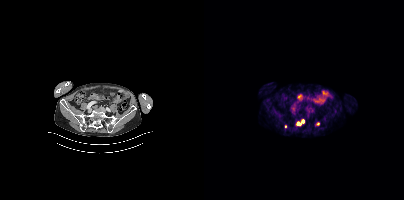
Coordinates are pixels of the whole 404×200 image, on the PET (right) panel. PSMA-avid tumor lesion bounding box (x1, y1, x2, y2): x1=296 y1=119 x2=304 y2=126. Small PSMA-avid foci (2 to 4 PET voxels across) near (center x, center y): (285, 126); (317, 123).